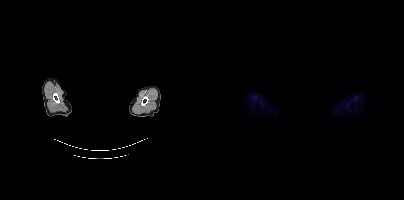
No PSMA-avid tumor lesions on this slice.
An anonymization step blacked out a rectangle over the head in this scan.